Two-panel axial: CT | PSMA PET, [18F]PSMA-1007 tracer. PET matrix 200×200, 4.1 mm in-plane voxel size.
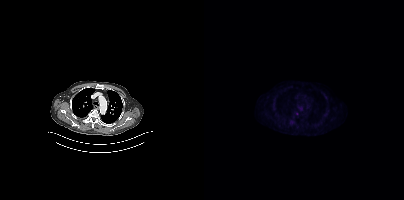
Only PSMA-avid lesion pieces thinner than 2 PET voxels on this slice (not listed).